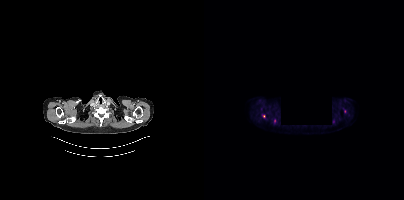
{"image_size":[404,200],"boxes_on":"pet_panel","coord_format":"x0,y0,x1,y1","lesion_bboxes":[],"small_foci_centers":[[263,116]],"redaction":"rectangular block set to black","modality":"PSMA PET/CT","view":"axial","tracer":"18F-PSMA"}